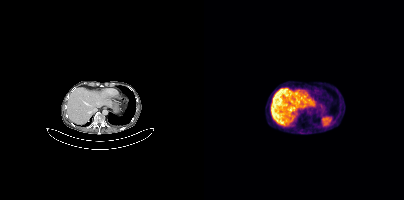
{"modality":"PSMA PET/CT","view":"axial","tracer":"68Ga","image_size":[404,200],"boxes_on":"pet_panel","coord_format":"x0,y0,x1,y1","psma_avid_lesions":false}